Left: CT. Right: PSMA PET, same axial level, 18F-PSMA tracer. Acquired on Siemens Biograph mCT Flow 20. PET matrix 200×200, 4.1 mm in-plane voxel size.
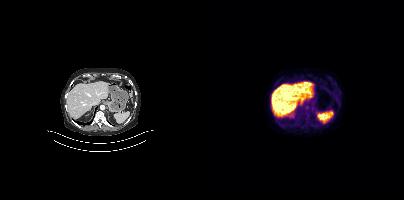
No tumor lesions annotated on this slice.